Technique: Paired axial CT (left) and PSMA PET (right), 18F-PSMA tracer.
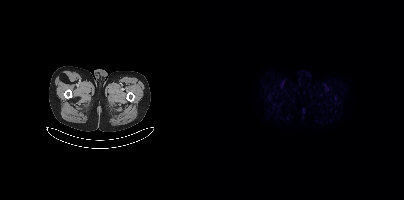
Findings: This slice has no annotated PSMA-avid lesion.